modality: PSMA PET/CT | tracer: [18F]PSMA-1007 | view: axial | PET matrix: 200×200
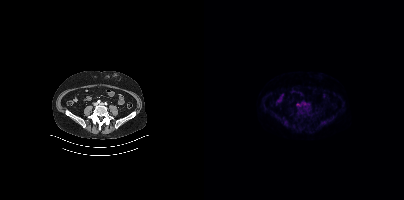
Coordinates are pixels of the whole 404×200 image, on the PET (right) panel. Small PSMA-avid focus (2 to 4 PET voxels across) near (center x, center y): (298, 104).